- Paired axial CT (left) and PSMA PET (right), [68Ga]Ga-PSMA-11 tracer
- slice position z = -611 mm
- PET matrix 256×256, 2.7 mm in-plane voxel size
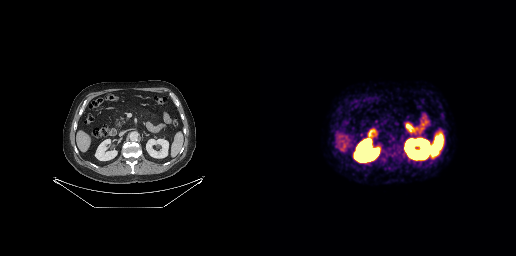
Findings: This slice has no annotated PSMA-avid lesion.